Technique: Left: CT. Right: PSMA PET, same axial level, 68Ga tracer. slice 48 of 195.
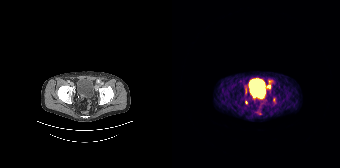
Findings: Coordinates are pixels of the whole 340×168 image, on the PET (right) panel. (showing 4 of 5 foci) PSMA-avid tumor lesion bounding box (x0, y0)-(x1, y1): (265, 84)-(270, 88). Small PSMA-avid foci (2 to 4 PET voxels across) near (center x, center y): (245, 91) | (246, 102) | (269, 81).